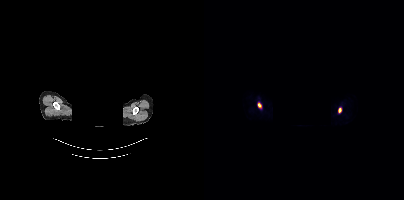
Coordinates are pixels of the whole 404×200 image, on the PET (right) panel. PSMA-avid tumor lesion bounding boxes (x1, y1, x2, y2): x1=338 y1=108 x2=341 y2=112 / x1=258 y1=103 x2=261 y2=107.
modality: PSMA PET/CT | tracer: 18F | view: axial | PET matrix: 200×200 | deidentification: privacy mask over head